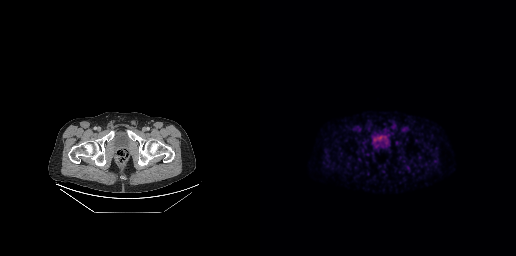
Coordinates are pixels of the whole 516×256 image, on the PET (right) panel. Small PSMA-avid focus (2 to 4 PET voxels across) near (center x, center y): (373, 136). Paired axial CT (left) and PSMA PET (right), 18F-PSMA tracer. Acquired on GE Discovery 690.